Two-panel axial: CT | PSMA PET, 18F-PSMA tracer. Slice position z = 474 mm.
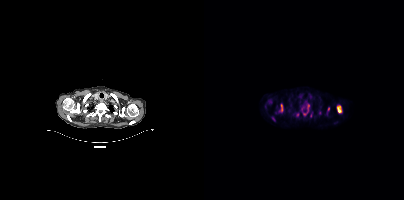
Coordinates are pixels of the whole 404×200 image, on the PET (right) panel. (showing 5 of 8 foci) PSMA-avid tumor lesion bounding boxes (x0,y0,x1,y1): [337,105,341,112] [280,104,283,111] [307,104,309,109]. Small PSMA-avid foci (2 to 4 PET voxels across) near (center x, center y): (328, 108) (304, 113).